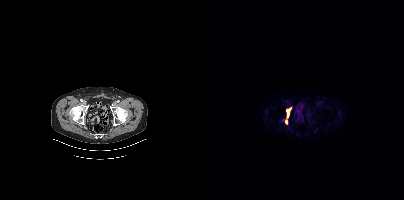
Coordinates are pixels of the whole 404×200 image, on the PET (right) panel. PSMA-avid tumor lesion bounding boxes:
| # | x0 | y0 | x1 | y1 |
|---|---|---|---|---|
| 1 | 286 | 108 | 290 | 118 |
Small PSMA-avid focus (2 to 4 PET voxels across) near (center x, center y): (286, 121).
Paired axial CT (left) and PSMA PET (right), 18F tracer.